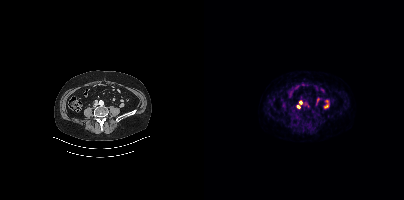
{"modality":"PSMA PET/CT","view":"axial","tracer":"[18F]PSMA-1007","image_size":[404,200],"boxes_on":"pet_panel","coord_format":"x0,y0,x1,y1","lesion_bboxes":[],"small_foci_centers":[[300,102],[298,106]]}